Left: CT. Right: PSMA PET, same axial level, 18F tracer. Slice 58 of 263. PET matrix 256×256, 2.7 mm in-plane voxel size.
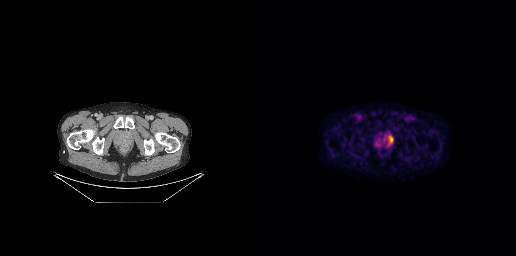
Coordinates are pixels of the whole 516×256 image, on the PET (right) panel. PSMA-avid tumor lesion bounding box (x1, y1, x2, y2): x1=388 y1=135 x2=393 y2=145.